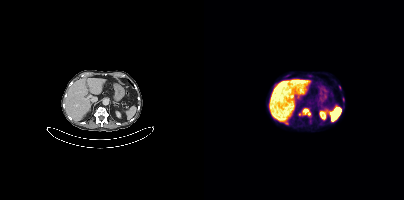
{"modality":"PSMA PET/CT","view":"axial","tracer":"18F","image_size":[404,200],"boxes_on":"pet_panel","coord_format":"x0,y0,x1,y1","partial":true,"lesion_bboxes":[[303,108,310,115]]}